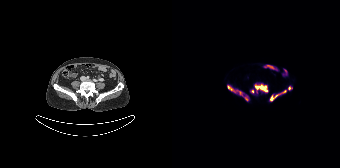
Paired axial CT (left) and PSMA PET (right), 18F-PSMA tracer. Acquired on Siemens Biograph 64-4R TruePoint. PET matrix 168×168, 4.1 mm in-plane voxel size.
Coordinates are pixels of the whole 340×168 image, on the PET (right) panel. PSMA-avid tumor lesion bounding boxes:
| # | x0 | y0 | x1 | y1 |
|---|---|---|---|---|
| 1 | 250 | 83 | 268 | 93 |
| 2 | 269 | 90 | 286 | 101 |
| 3 | 227 | 85 | 237 | 92 |
| 4 | 245 | 94 | 249 | 101 |
| 5 | 239 | 91 | 243 | 96 |
| 6 | 288 | 86 | 292 | 90 |